Left: CT. Right: PSMA PET, same axial level, [68Ga]Ga-PSMA-11 tracer. PET matrix 168×168, 4.1 mm in-plane voxel size.
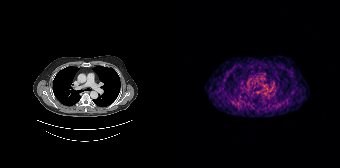
No PSMA-avid tumor lesions on this slice.